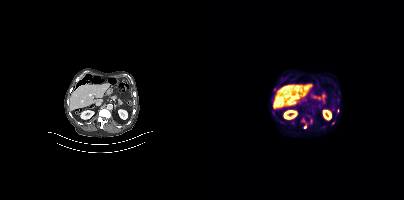
Coordinates are pixels of the whole 404×200 image, on the PET (right) panel. (showing 8 of 9 foci) PSMA-avid tumor lesion bounding boxes (x0,y0,x1,y1): [278,119,285,124] [301,118,306,125] [271,97,273,103]. Small PSMA-avid foci (2 to 4 PET voxels across) near (center x, center y): (333, 123) (338, 96) (337, 110) (311, 120) (274, 89).